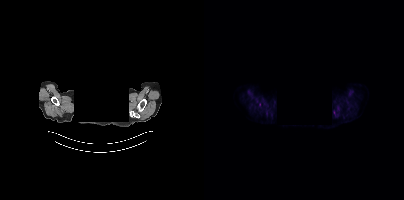
Coordinates are pixels of the whole 404×200 image, on the PET (right) panel. Small PSMA-avid focus (2 to 4 PET voxels across) near (center x, center y): (259, 104).
deidentification: privacy mask over head | modality: PSMA PET/CT | tracer: 18F | view: axial